Technique: Two-panel axial: CT | PSMA PET, 18F tracer. acquired on GE Discovery 690.
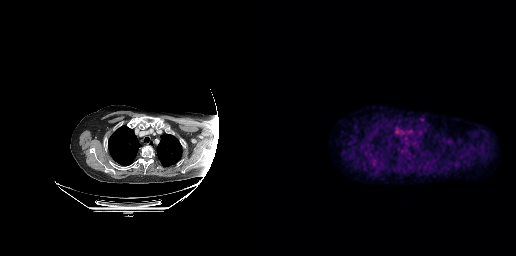
Findings: This slice has no annotated PSMA-avid lesion.